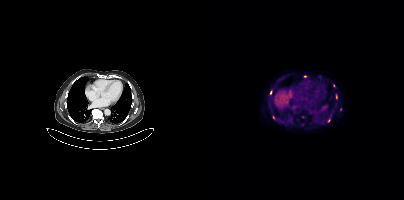
Coordinates are pixels of the whole 404×200 image, on the PET (right) panel. (showing 6 of 8 foci) Small PSMA-avid foci (2 to 4 PET voxels across) near (center x, center y): (270, 92) / (273, 117) / (328, 120) / (336, 96) / (340, 109) / (290, 120).
modality: PSMA PET/CT | tracer: 18F-PSMA | view: axial